- Paired axial CT (left) and PSMA PET (right), [18F]PSMA-1007 tracer
- slice position z = -817 mm
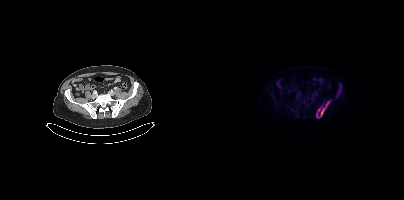
Findings: Coordinates are pixels of the whole 404×200 image, on the PET (right) panel. (showing 2 of 3 foci) PSMA-avid tumor lesion bounding boxes (x0, y0)-(x1, y1): (316, 101)-(329, 118) | (337, 90)-(340, 95).